Technique: Two-panel axial: CT | PSMA PET, 18F tracer. acquired on Siemens Biograph mCT Flow 20. slice position z = -748 mm.
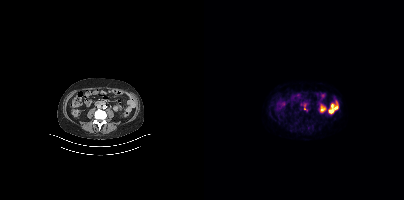
Findings: Coordinates are pixels of the whole 404×200 image, on the PET (right) panel. (showing 1 of 2 foci) Small PSMA-avid focus (2 to 4 PET voxels across) near (center x, center y): (304, 108).